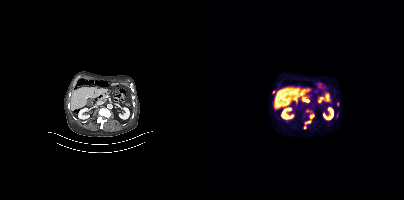
modality: PSMA PET/CT | tracer: [18F]PSMA-1007 | view: axial | PET matrix: 200×200
Coordinates are pixels of the whole 404×200 image, on the PET (right) panel. PSMA-avid tumor lesion bounding box (x1, y1, x2, y2): x1=304 y1=113 x2=314 y2=128. Small PSMA-avid foci (2 to 4 PET voxels across) near (center x, center y): (337, 104) / (307, 110) / (273, 92).